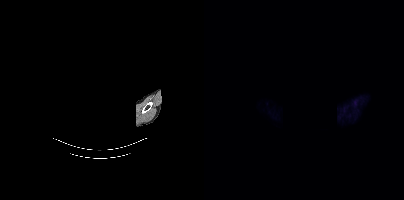
- a rectangular block over the head has been blanked out for de-identification
- Paired axial CT (left) and PSMA PET (right), [18F]PSMA-1007 tracer
- PET matrix 200×200, 4.1 mm in-plane voxel size
Findings: No tumor lesions annotated on this slice.